modality: PSMA PET/CT | tracer: 18F | view: axial | PET matrix: 200×200
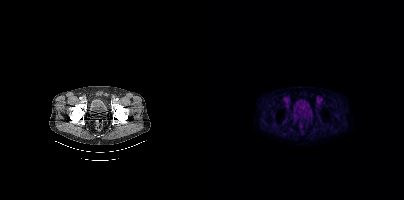
Negative for PSMA-avid disease on this slice.